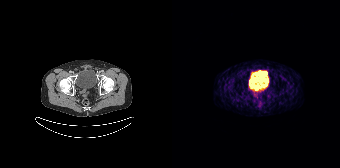
modality: PSMA PET/CT | tracer: 68Ga | view: axial
No PSMA-avid tumor lesions on this slice.